Two-panel axial: CT | PSMA PET, [18F]PSMA-1007 tracer. PET matrix 200×200, 4.1 mm in-plane voxel size.
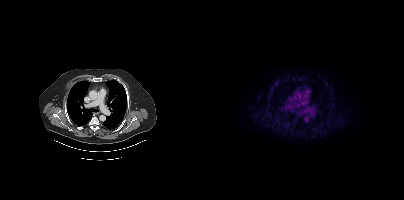
Negative for PSMA-avid disease on this slice.